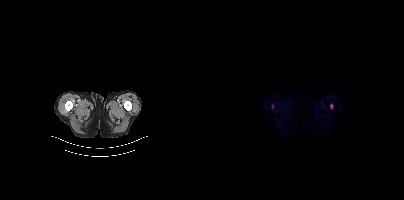
- Paired axial CT (left) and PSMA PET (right), [18F]PSMA-1007 tracer
- PET matrix 200×200, 4.1 mm in-plane voxel size
Findings: Coordinates are pixels of the whole 404×200 image, on the PET (right) panel. PSMA-avid tumor lesion bounding box (x0,y0,x1,y1): [330,104,332,108]. Small PSMA-avid focus (2 to 4 PET voxels across) near (center x, center y): (272, 106).